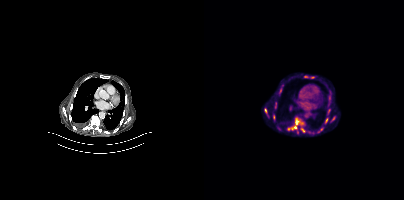
- Paired axial CT (left) and PSMA PET (right), 18F tracer
- acquired on Siemens Biograph mCT Flow 20
- slice 234 of 367
- PET matrix 200×200, 4.1 mm in-plane voxel size
Findings: Coordinates are pixels of the whole 404×200 image, on the PET (right) panel. (showing 9 of 11 foci) PSMA-avid tumor lesion bounding boxes (x0, y0)-(x1, y1): (291, 119)-(304, 131); (264, 108)-(268, 117); (328, 95)-(331, 100); (275, 103)-(276, 108); (279, 88)-(281, 93); (325, 118)-(327, 123). Small PSMA-avid foci (2 to 4 PET voxels across) near (center x, center y): (274, 116); (288, 128); (333, 118).